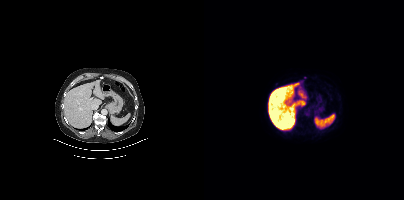
Coordinates are pixels of the whole 404×200 image, on the PET (right) panel. Small PSMA-avid focus (2 to 4 PET voxels across) near (center x, center y): (305, 77).